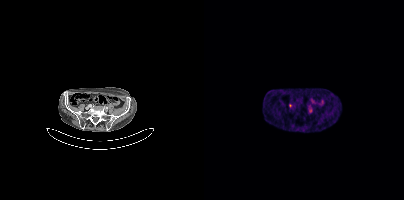
{"modality":"PSMA PET/CT","view":"axial","tracer":"68Ga-PSMA","image_size":[404,200],"boxes_on":"pet_panel","coord_format":"x0,y0,x1,y1","lesion_bboxes":[],"small_foci_centers":[[310,110]]}